modality: PSMA PET/CT | tracer: 18F-PSMA | view: axial
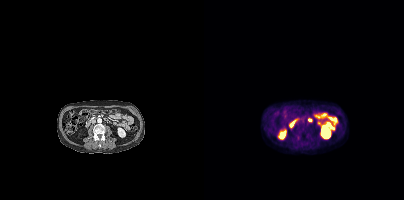
No PSMA-avid tumor lesions on this slice.